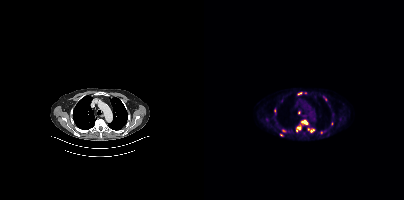
- Paired axial CT (left) and PSMA PET (right), 18F tracer
Findings: Coordinates are pixels of the whole 404×200 image, on the PET (right) panel. (showing 7 of 12 foci) PSMA-avid tumor lesion bounding box (x0,y0,x1,y1): [297,119,308,130]. Small PSMA-avid foci (2 to 4 PET voxels across) near (center x, center y): (325, 98); (299, 112); (308, 129); (283, 130); (281, 135); (300, 92).